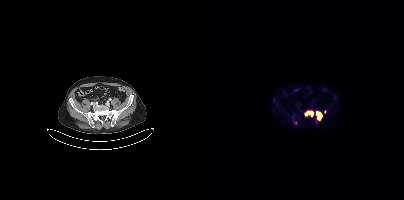
Two-panel axial: CT | PSMA PET, 18F tracer. PET matrix 200×200, 4.1 mm in-plane voxel size.
Coordinates are pixels of the whole 404×200 image, on the PET (right) panel. PSMA-avid tumor lesion bounding boxes (partial; 1 more focus not listed):
| # | x0 | y0 | x1 | y1 |
|---|---|---|---|---|
| 1 | 316 | 112 | 321 | 119 |
| 2 | 305 | 111 | 313 | 116 |